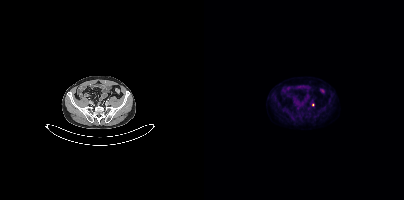
Coordinates are pixels of the whole 404×200 image, on the PET (right) panel. Small PSMA-avid focus (2 to 4 PET voxels across) near (center x, center y): (312, 104). Paired axial CT (left) and PSMA PET (right), 18F-PSMA tracer. Acquired on Siemens Biograph mCT Flow 20. PET matrix 200×200, 4.1 mm in-plane voxel size.